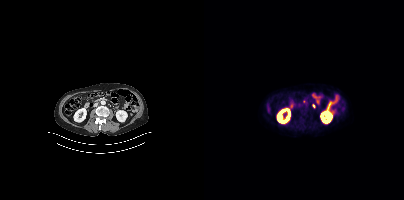
Two-panel axial: CT | PSMA PET, 18F-PSMA tracer. Coordinates are pixels of the whole 404×200 image, on the PET (right) panel. Small PSMA-avid foci (2 to 4 PET voxels across) near (center x, center y): (304, 101), (313, 105).